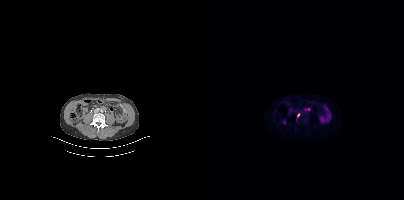
{"image_size":[404,200],"boxes_on":"pet_panel","coord_format":"x0,y0,x1,y1","lesion_bboxes":[[304,108,310,110]],"small_foci_centers":[[284,122],[298,115]],"modality":"PSMA PET/CT","view":"axial","tracer":"[18F]PSMA-1007"}